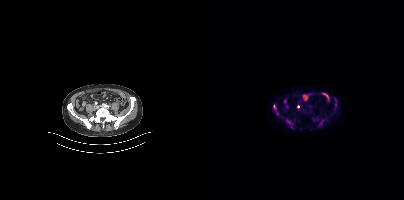
Coordinates are pixels of the whole 404×200 image, on the PET (right) panel. (showing 3 of 5 foci) PSMA-avid tumor lesion bounding boxes (x0, y0)-(x1, y1): (319, 120)-(323, 126); (273, 104)-(276, 109); (286, 121)-(290, 125).